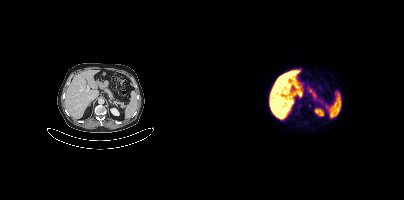
modality: PSMA PET/CT | tracer: [18F]PSMA-1007 | view: axial
Coordinates are pixels of the whole 404×200 image, on the PET (right) panel. Small PSMA-avid focus (2 to 4 PET voxels across) near (center x, center y): (310, 105).